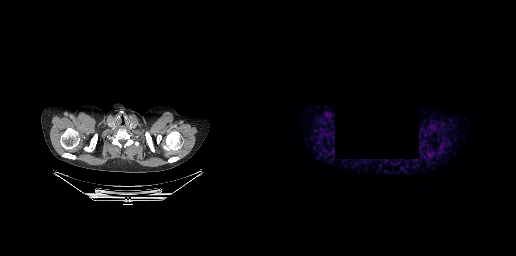
No tumor lesions annotated on this slice. Paired axial CT (left) and PSMA PET (right), 68Ga-PSMA tracer. Slice position z = -293 mm. PET matrix 256×256, 2.7 mm in-plane voxel size. A block of pixels was blacked out before release to protect privacy.